modality: PSMA PET/CT | tracer: 68Ga | view: axial | PET matrix: 256×256
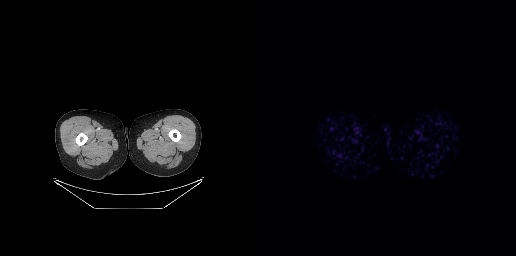
No tumor lesions annotated on this slice.